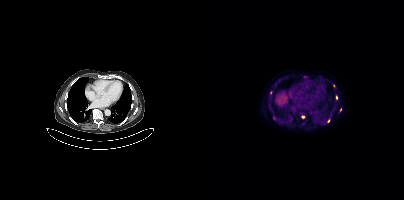
{"image_size":[404,200],"boxes_on":"pet_panel","coord_format":"x0,y0,x1,y1","partial":true,"lesion_bboxes":[],"small_foci_centers":[[303,116],[328,120],[336,97],[340,109],[333,85],[273,117]],"modality":"PSMA PET/CT","view":"axial","tracer":"18F"}